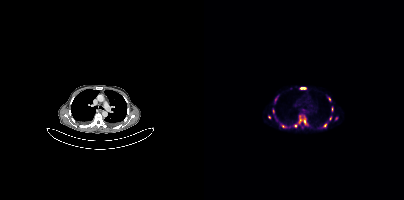
Coordinates are pixels of the whole 404×200 image, on the PET (right) panel. (showing 9 of 11 foci) PSMA-avid tumor lesion bounding boxes (x0, y0)-(x1, y1): (295, 115)-(305, 127) | (300, 87)-(306, 89) | (273, 109)-(274, 113). Small PSMA-avid foci (2 to 4 PET voxels across) near (center x, center y): (329, 98) | (325, 125) | (275, 99) | (330, 118) | (336, 118) | (282, 126).